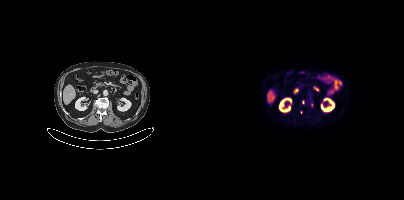
Coordinates are pixels of the whole 404×200 image, on the PET (right) panel. (showing 1 of 3 foci) Small PSMA-avid focus (2 to 4 PET voxels across) near (center x, center y): (311, 104).